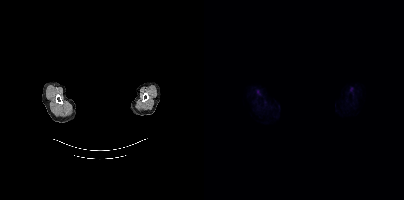
Technique: Paired axial CT (left) and PSMA PET (right), [18F]PSMA-1007 tracer. acquired on Siemens Biograph mCT Flow 20. slice 376 of 401. PET matrix 200×200, 4.1 mm in-plane voxel size.
Note: An anonymization step blacked out a rectangle over the head in this scan.
Findings: Negative for PSMA-avid disease on this slice.